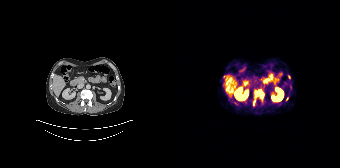
Coordinates are pixels of the whole 340×168 image, on the PET (right) panel. (showing 3 of 4 foci) PSMA-avid tumor lesion bounding box (x0,y0,x1,y1): [253,89,263,104]. Small PSMA-avid foci (2 to 4 PET voxels across) near (center x, center y): (287, 98); (289, 77).
modality: PSMA PET/CT | tracer: 68Ga | view: axial | PET matrix: 168×168